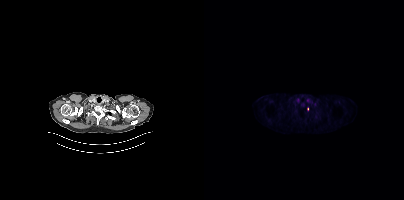
{"image_size":[404,200],"boxes_on":"pet_panel","coord_format":"x0,y0,x1,y1","lesion_bboxes":[],"small_foci_centers":[[307,109]],"modality":"PSMA PET/CT","view":"axial","tracer":"[18F]PSMA-1007"}